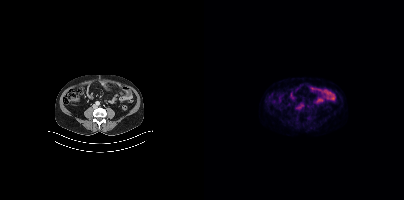
No PSMA-avid tumor lesions on this slice.